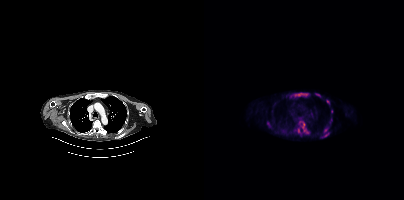
Two-panel axial: CT | PSMA PET, [18F]PSMA-1007 tracer. Slice 317 of 415.
Coordinates are pixels of the whole 404×200 image, on the PET (right) panel. PSMA-avid tumor lesion bounding boxes (partial; 4 more foci not listed):
| # | x0 | y0 | x1 | y1 |
|---|---|---|---|---|
| 1 | 298 | 93 | 308 | 96 |
| 2 | 323 | 128 | 329 | 136 |
| 3 | 302 | 122 | 307 | 133 |
| 4 | 289 | 94 | 293 | 98 |
| 5 | 315 | 93 | 320 | 96 |
Small PSMA-avid foci (2 to 4 PET voxels across) near (center x, center y): (327, 101); (298, 130); (311, 113); (331, 111); (267, 123).